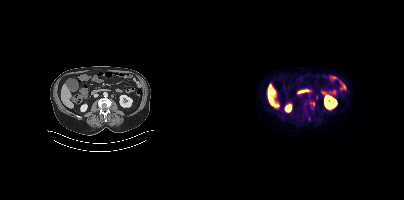
- Two-panel axial: CT | PSMA PET, [18F]PSMA-1007 tracer
- slice position z = -1252 mm
- PET matrix 200×200, 4.1 mm in-plane voxel size
Findings: Coordinates are pixels of the whole 404×200 image, on the PET (right) panel. Small PSMA-avid focus (2 to 4 PET voxels across) near (center x, center y): (313, 104).